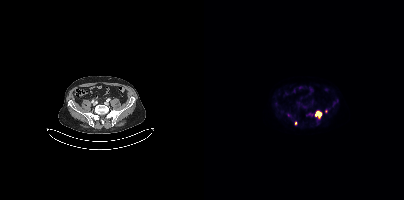
Coordinates are pixels of the whole 404×200 image, on the PET (right) panel. (showing 3 of 4 foci) PSMA-avid tumor lesion bounding box (x1, y1, x2, y2): x1=316 y1=111 x2=321 y2=117. Small PSMA-avid foci (2 to 4 PET voxels across) near (center x, center y): (288, 114); (295, 123).